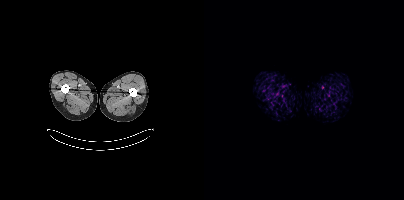
This slice has no annotated PSMA-avid lesion. Paired axial CT (left) and PSMA PET (right), 18F tracer. Acquired on Siemens Biograph mCT Flow 20. PET matrix 200×200, 4.1 mm in-plane voxel size.